modality: PSMA PET/CT | tracer: 18F | view: axial
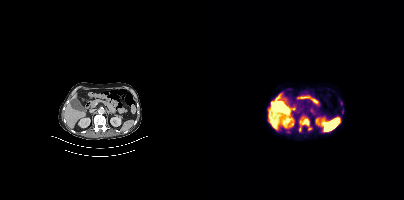
Coordinates are pixels of the whole 404×200 image, on the PET (right) panel. (showing 1 of 2 foci) PSMA-avid tumor lesion bounding box (x0,y0,x1,y1): [299,120,311,131].